Two-panel axial: CT | PSMA PET, 18F tracer. Slice 188 of 407. PET matrix 200×200, 4.1 mm in-plane voxel size.
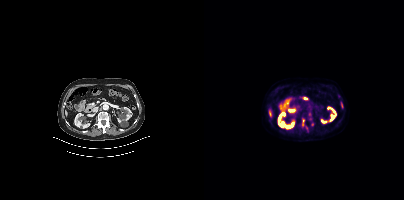
Coordinates are pixels of the whole 404×200 image, on the PET (right) panel. PSMA-avid tumor lesion bounding boxes (x0,y0,x1,y1): [301,119,304,127], [341,104,343,108]. Small PSMA-avid foci (2 to 4 PET voxels across) near (center x, center y): (312, 124), (309, 114).